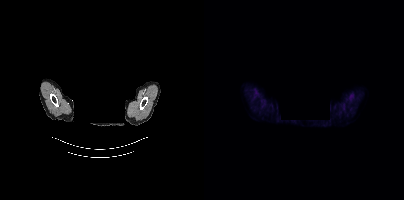
This slice has no annotated PSMA-avid lesion. Paired axial CT (left) and PSMA PET (right), 18F-PSMA tracer. PET matrix 200×200, 4.1 mm in-plane voxel size. De-identified by setting a box covering the face to black before release.